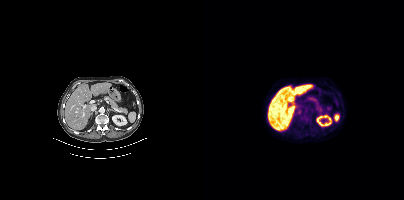
Findings: No tumor lesions annotated on this slice.
Technique: Left: CT. Right: PSMA PET, same axial level, 18F tracer. acquired on Siemens Biograph mCT Flow 20. slice 201 of 429.